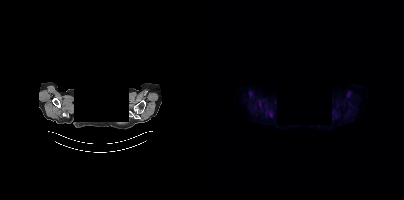
Left: CT. Right: PSMA PET, same axial level, [18F]PSMA-1007 tracer. Slice 354 of 411. PET matrix 200×200, 4.1 mm in-plane voxel size. Face de-identified by blanking a block of the head. Coordinates are pixels of the whole 404×200 image, on the PET (right) panel. Small PSMA-avid focus (2 to 4 PET voxels across) near (center x, center y): (259, 103).